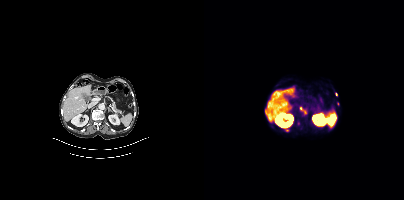
{"modality":"PSMA PET/CT","view":"axial","tracer":"[68Ga]Ga-PSMA-11","image_size":[404,200],"boxes_on":"pet_panel","coord_format":"x0,y0,x1,y1","lesion_bboxes":[[299,107,307,114],[297,121,299,125]],"small_foci_centers":[[286,130],[336,94],[337,104],[265,110]]}